modality: PSMA PET/CT | tracer: [18F]PSMA-1007 | view: axial | de-identification: head region blanked (face removed)
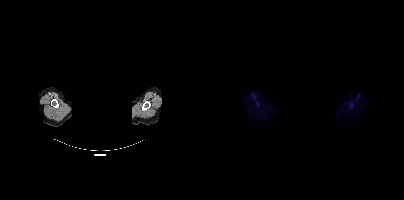
Coordinates are pixels of the whole 404×200 image, on the PET (right) panel. PSMA-avid tumor lesion bounding box (x0, y0)-(x1, y1): (349, 104)-(353, 108).